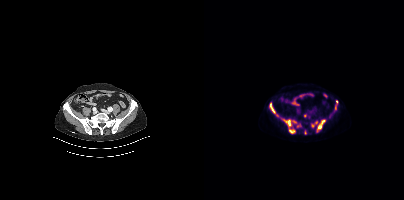
Coordinates are pixels of the whole 404×200 image, on the PET (right) panel. (showing 8 of 10 foci) PSMA-avid tumor lesion bounding boxes (x1, y1, x2, y2): x1=283 y1=119 x2=298 y2=133 | x1=316 y1=120 x2=325 y2=132 | x1=269 y1=103 x2=275 y2=113. Small PSMA-avid foci (2 to 4 PET voxels across) near (center x, center y): (335, 107) | (313, 125) | (304, 115) | (336, 101) | (277, 115).